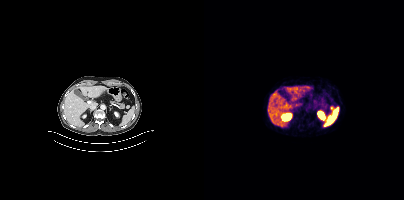
{"modality":"PSMA PET/CT","view":"axial","tracer":"68Ga","image_size":[404,200],"boxes_on":"pet_panel","coord_format":"x0,y0,x1,y1","lesion_bboxes":[],"small_foci_centers":[[331,107]]}